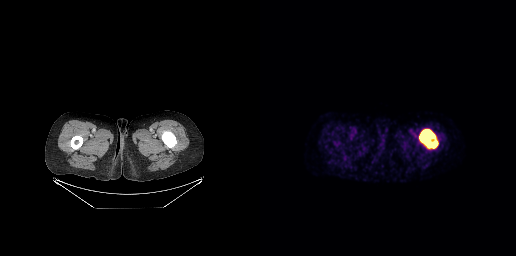
- Paired axial CT (left) and PSMA PET (right), 18F-PSMA tracer
Findings: Coordinates are pixels of the whole 516×256 image, on the PET (right) panel. PSMA-avid tumor lesion bounding box (x0,y0,x1,y1): [419,129,438,148].